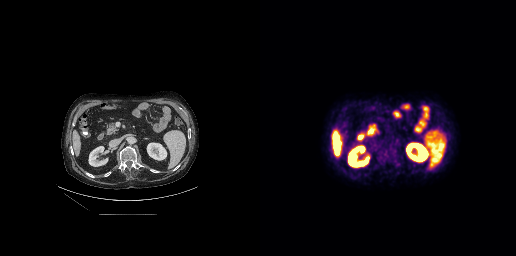
{"modality":"PSMA PET/CT","view":"axial","tracer":"[18F]PSMA-1007","image_size":[516,256],"boxes_on":"pet_panel","coord_format":"x0,y0,x1,y1","psma_avid_lesions":false}